Any black rectangle over the head is a privacy mask, not anatomy.
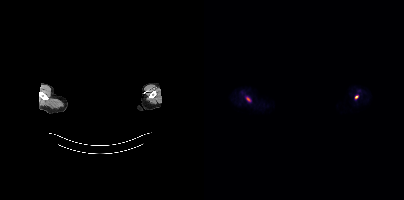
Coordinates are pixels of the whole 404×200 image, on the PET (right) panel. Small PSMA-avid foci (2 to 4 PET voxels across) near (center x, center y): (356, 97) / (248, 99).